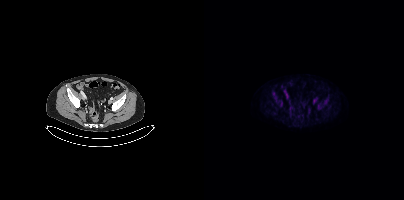
This slice has no annotated PSMA-avid lesion.